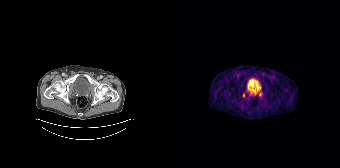
{"modality":"PSMA PET/CT","view":"axial","tracer":"68Ga-PSMA","image_size":[340,168],"boxes_on":"pet_panel","coord_format":"x0,y0,x1,y1","lesion_bboxes":[[243,93,244,97]],"small_foci_centers":[[259,94]]}